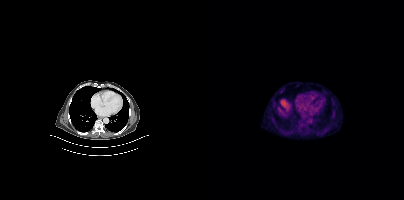
This slice has no annotated PSMA-avid lesion.